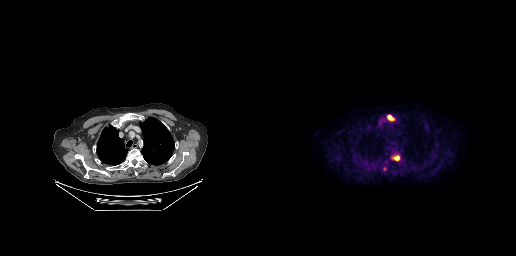
Coordinates are pixels of the whole 516×256 image, on the PET (right) panel. Small PSMA-avid foci (2 to 4 PET voxels across) near (center x, center y): (389, 117) | (396, 158) | (385, 169). Paired axial CT (left) and PSMA PET (right), [18F]PSMA-1007 tracer. PET matrix 256×256, 2.7 mm in-plane voxel size.